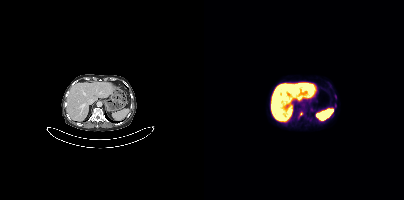
{"modality":"PSMA PET/CT","view":"axial","tracer":"[18F]PSMA-1007","image_size":[404,200],"boxes_on":"pet_panel","coord_format":"x0,y0,x1,y1","lesion_bboxes":[[299,111,303,117]]}